- Paired axial CT (left) and PSMA PET (right), [68Ga]Ga-PSMA-11 tracer
- a rectangular block over the head has been blanked out for de-identification
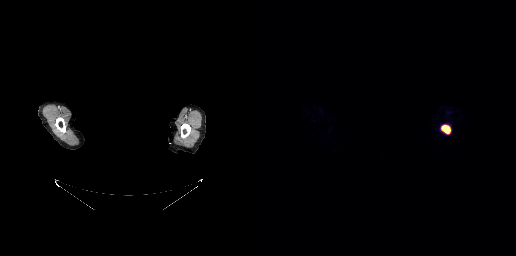
Findings: Coordinates are pixels of the whole 516×256 image, on the PET (right) panel. PSMA-avid tumor lesion bounding box (x0, y0)-(x1, y1): (442, 125)-(449, 133).